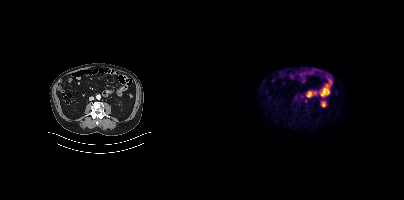
{"modality":"PSMA PET/CT","view":"axial","tracer":"18F-PSMA","image_size":[404,200],"boxes_on":"pet_panel","coord_format":"x0,y0,x1,y1","partial":true,"lesion_bboxes":[]}